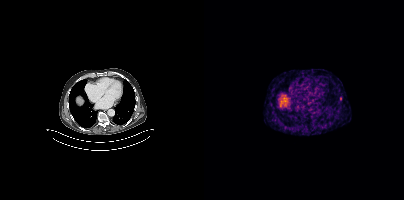
Findings: Coordinates are pixels of the whole 404×200 image, on the PET (right) panel. Small PSMA-avid focus (2 to 4 PET voxels across) near (center x, center y): (340, 98).
Technique: Left: CT. Right: PSMA PET, same axial level, 68Ga-PSMA tracer.